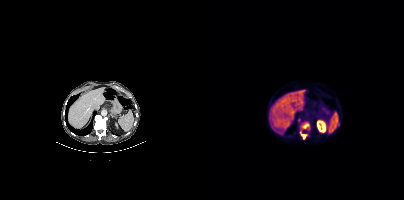
Coordinates are pixels of the whole 404×200 image, on the PET (right) panel. (showing 3 of 4 foci) PSMA-avid tumor lesion bounding boxes (x1, y1, x2, y2): x1=301 y1=124 x2=310 y2=130; x1=300 y1=131 x2=305 y2=138. Small PSMA-avid focus (2 to 4 PET voxels across) near (center x, center y): (299, 120).